Technique: Two-panel axial: CT | PSMA PET, 18F-PSMA tracer. PET matrix 200×200, 4.1 mm in-plane voxel size.
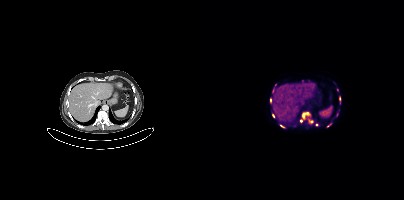
Findings: Coordinates are pixels of the whole 404×200 image, on the PET (right) panel. (showing 12 of 13 foci) PSMA-avid tumor lesion bounding boxes (x1, y1, x2, y2): x1=302 y1=112 x2=311 y2=118 / x1=326 y1=123 x2=331 y2=127 / x1=308 y1=120 x2=312 y2=123 / x1=272 y1=88 x2=274 y2=92 / x1=280 y1=125 x2=284 y2=127. Small PSMA-avid foci (2 to 4 PET voxels across) near (center x, center y): (273, 115) / (301, 121) / (270, 100) / (337, 89) / (316, 124) / (294, 125) / (275, 84).